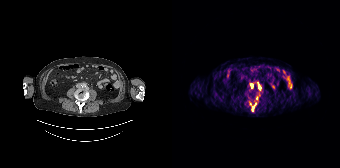
Two-panel axial: CT | PSMA PET, [68Ga]Ga-PSMA-11 tracer. Slice 94 of 195. PET matrix 168×168, 4.1 mm in-plane voxel size.
Coordinates are pixels of the whole 340×168 image, on the PET (right) panel. PSMA-avid tumor lesion bounding boxes (partial; 2 more foci not listed):
| # | x0 | y0 | x1 | y1 |
|---|---|---|---|---|
| 1 | 252 | 103 | 256 | 110 |
Small PSMA-avid foci (2 to 4 PET voxels across) near (center x, center y): (251, 85); (259, 87).